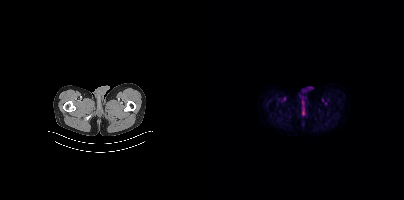
Paired axial CT (left) and PSMA PET (right), [18F]PSMA-1007 tracer. Slice position z = -1106 mm. PET matrix 200×200, 4.1 mm in-plane voxel size. This slice has no annotated PSMA-avid lesion.